Left: CT. Right: PSMA PET, same axial level, 18F-PSMA tracer. Slice position z = -1024 mm. PET matrix 200×200, 4.1 mm in-plane voxel size.
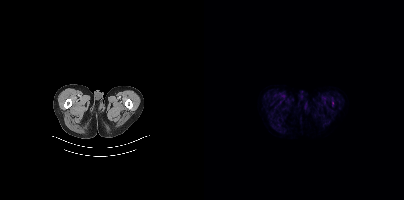
This slice has no annotated PSMA-avid lesion.